Left: CT. Right: PSMA PET, same axial level, [68Ga]Ga-PSMA-11 tracer. Acquired on Siemens Biograph 64-4R TruePoint. PET matrix 168×168, 4.1 mm in-plane voxel size.
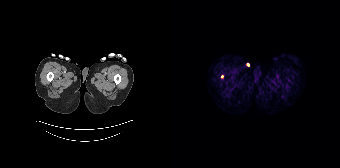
Only PSMA-avid lesion pieces thinner than 2 PET voxels on this slice (not listed).